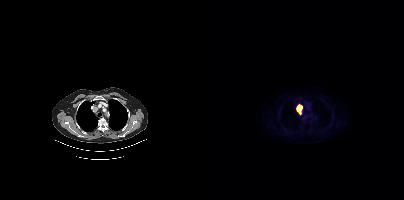
Coordinates are pixels of the whole 404×200 image, on the PET (right) panel. Small PSMA-avid focus (2 to 4 PET voxels across) near (center x, center y): (298, 110).